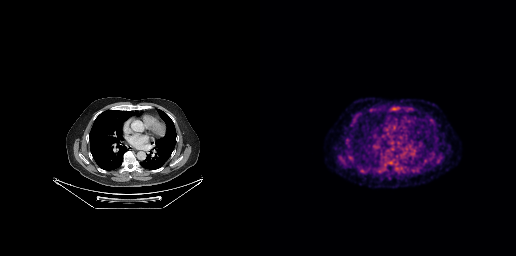
Findings: No PSMA-avid tumor lesions on this slice.
Technique: Left: CT. Right: PSMA PET, same axial level, 18F-PSMA tracer. PET matrix 256×256, 2.7 mm in-plane voxel size.